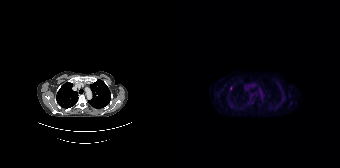
{"image_size":[340,168],"boxes_on":"pet_panel","coord_format":"x0,y0,x1,y1","lesion_bboxes":[],"small_foci_centers":[[231,87]],"modality":"PSMA PET/CT","view":"axial","tracer":"18F"}